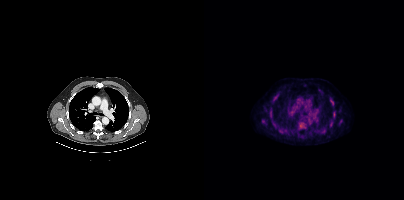
{"modality":"PSMA PET/CT","view":"axial","tracer":"[18F]PSMA-1007","image_size":[404,200],"boxes_on":"pet_panel","coord_format":"x0,y0,x1,y1","lesion_bboxes":[],"small_foci_centers":[[333,104],[333,114],[273,100]]}